modality: PSMA PET/CT | tracer: 18F | view: axial | PET matrix: 200×200
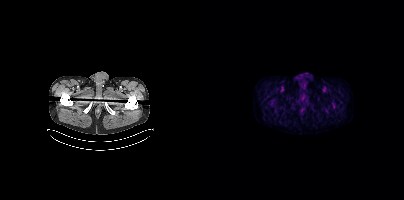
No tumor lesions annotated on this slice.